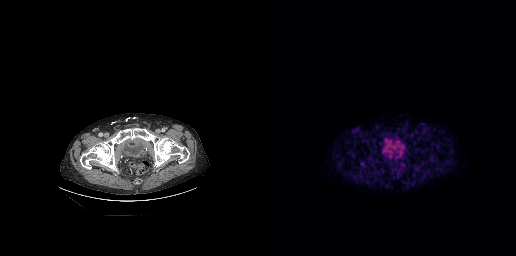
No tumor lesions annotated on this slice.